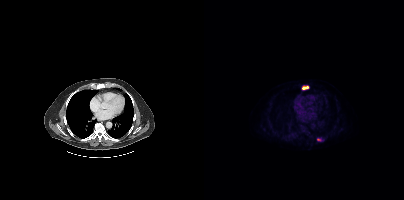
{"image_size":[404,200],"boxes_on":"pet_panel","coord_format":"x0,y0,x1,y1","lesion_bboxes":[[302,86,308,89],[317,138,321,141]],"modality":"PSMA PET/CT","view":"axial","tracer":"18F-PSMA"}